Technique: Left: CT. Right: PSMA PET, same axial level, 18F-PSMA tracer. slice position z = -1432 mm. PET matrix 200×200, 4.1 mm in-plane voxel size.
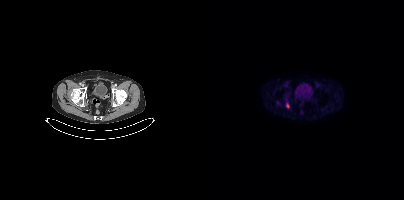
Findings: Coordinates are pixels of the whole 404×200 image, on the PET (right) panel. Small PSMA-avid focus (2 to 4 PET voxels across) near (center x, center y): (287, 106).